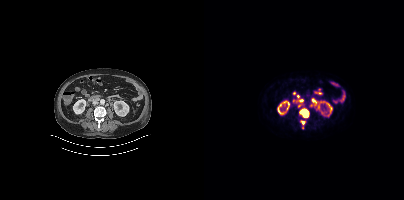
Findings: Coordinates are pixels of the whole 404×200 image, on the PET (right) panel. (showing 6 of 7 foci) PSMA-avid tumor lesion bounding boxes (x0, y0)-(x1, y1): (300, 109)-(308, 117); (301, 120)-(305, 124). Small PSMA-avid foci (2 to 4 PET voxels across) near (center x, center y): (313, 100); (301, 100); (298, 106); (311, 105).
Technique: Paired axial CT (left) and PSMA PET (right), [18F]PSMA-1007 tracer. acquired on Siemens Biograph mCT Flow 20. slice position z = -1399 mm. PET matrix 200×200, 4.1 mm in-plane voxel size.